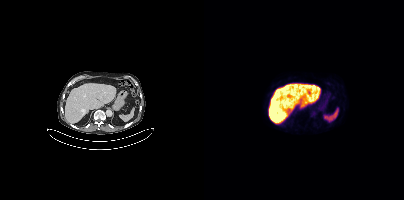
Findings: No tumor lesions annotated on this slice.
Technique: Two-panel axial: CT | PSMA PET, 18F tracer. PET matrix 200×200, 4.1 mm in-plane voxel size.